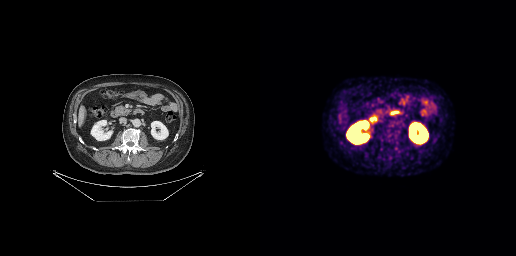
{"modality":"PSMA PET/CT","view":"axial","tracer":"[18F]PSMA-1007","image_size":[516,256],"boxes_on":"pet_panel","coord_format":"x0,y0,x1,y1","psma_avid_lesions":false}